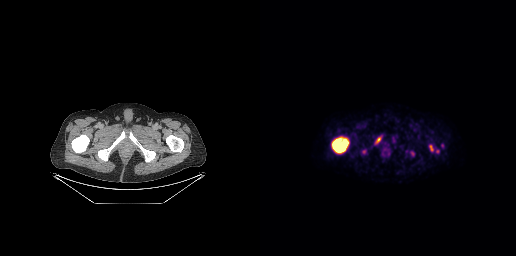
Paired axial CT (left) and PSMA PET (right), 18F tracer. Coordinates are pixels of the whole 516×256 image, on the PET (right) panel. PSMA-avid tumor lesion bounding boxes (x0, y0)-(x1, y1): (332, 137)-(349, 153); (375, 137)-(381, 143); (429, 145)-(433, 151). Small PSMA-avid foci (2 to 4 PET voxels across) near (center x, center y): (437, 151); (412, 153).